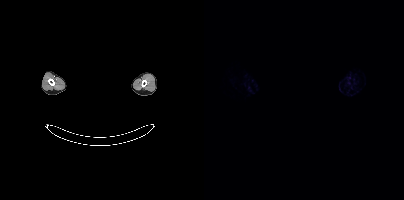
- Left: CT. Right: PSMA PET, same axial level, [18F]PSMA-1007 tracer
- facial anatomy redacted by setting a rectangular region of the head to black
Findings: Negative for PSMA-avid disease on this slice.